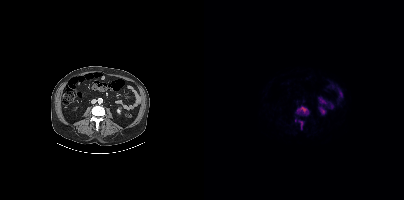
Coordinates are pixels of the whole 404×200 image, on the PET (right) panel. PSMA-avid tumor lesion bounding boxes (x0, y0)-(x1, y1): (296, 106)-(308, 115) | (299, 120)-(303, 129). Small PSMA-avid focus (2 to 4 PET voxels across) near (center x, center y): (295, 120).